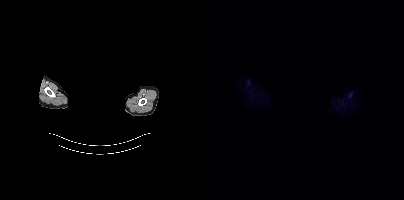
deidentification: privacy mask over head | modality: PSMA PET/CT | tracer: [18F]PSMA-1007 | view: axial | PET matrix: 200×200
No PSMA-avid tumor lesions on this slice.